Face de-identified by blanking a block of the head.
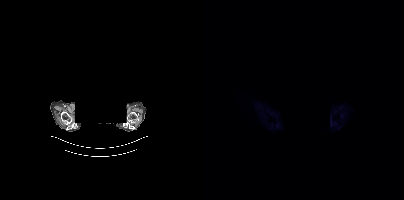
This slice has no annotated PSMA-avid lesion.